Two-panel axial: CT | PSMA PET, 18F-PSMA tracer. Acquired on Siemens Biograph mCT Flow 20.
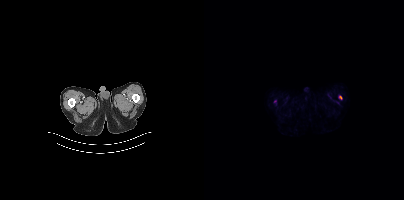
Coordinates are pixels of the whole 404×200 image, on the PET (right) panel. (showing 1 of 2 foci) Small PSMA-avid focus (2 to 4 PET voxels across) near (center x, center y): (340, 97).